The face region was removed for patient privacy by blanking a rectangle over the head. Paired axial CT (left) and PSMA PET (right), 18F-PSMA tracer. Acquired on Siemens Biograph mCT Flow 20. Slice 372 of 377.
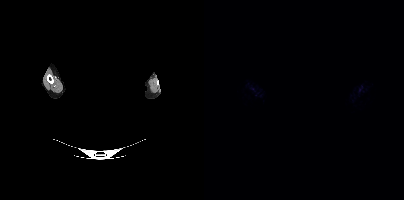
Negative for PSMA-avid disease on this slice.